Two-panel axial: CT | PSMA PET, 68Ga tracer. PET matrix 200×200, 4.1 mm in-plane voxel size.
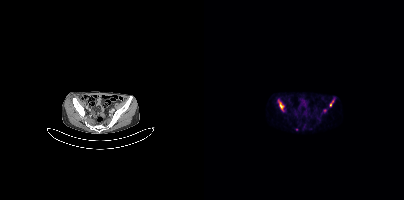
Coordinates are pixels of the whole 404×200 image, on the PET (right) panel. PSMA-avid tumor lesion bounding boxes (x0,y0,x1,y1): [279,101,283,109] [329,99,334,106]. Small PSMA-avid foci (2 to 4 PET voxels across) near (center x, center y): (325, 110) (296, 129) (283, 110).